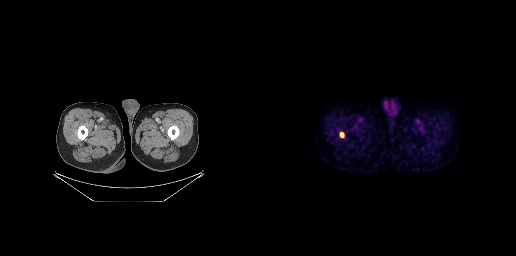
{"image_size":[516,256],"boxes_on":"pet_panel","coord_format":"x0,y0,x1,y1","lesion_bboxes":[[340,132,344,137]],"modality":"PSMA PET/CT","view":"axial","tracer":"18F"}